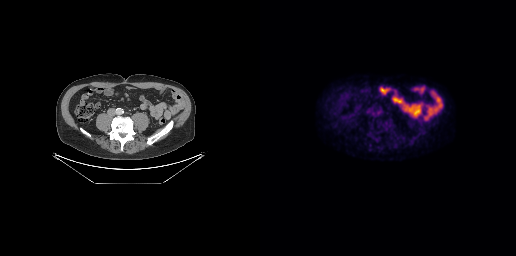
No PSMA-avid tumor lesions on this slice.